Technique: Two-panel axial: CT | PSMA PET, 18F-PSMA tracer. acquired on Siemens Biograph mCT Flow 20. slice position z = -680 mm. PET matrix 200×200, 4.1 mm in-plane voxel size.
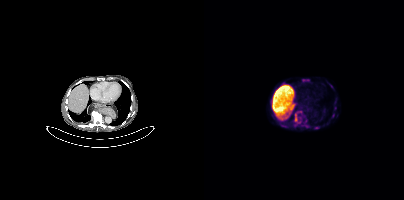
Findings: Coordinates are pixels of the whole 404×200 image, on the PET (right) panel. (showing 1 of 3 foci) PSMA-avid tumor lesion bounding box (x1, y1, x2, y2): x1=294 y1=111 x2=301 y2=123.